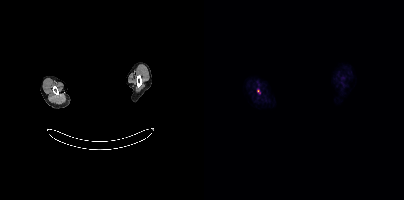
Left: CT. Right: PSMA PET, same axial level, 18F tracer. Slice 368 of 387. A rectangle over the head was blacked out to remove identifiable facial features. Coordinates are pixels of the whole 404×200 image, on the PET (right) panel. Small PSMA-avid focus (2 to 4 PET voxels across) near (center x, center y): (258, 90).